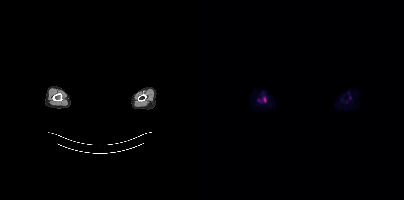
Left: CT. Right: PSMA PET, same axial level, 18F-PSMA tracer. Slice position z = -859 mm. A rectangular block over the head has been blanked out for de-identification. Coordinates are pixels of the whole 404×200 image, on the PET (right) panel. Small PSMA-avid focus (2 to 4 PET voxels across) near (center x, center y): (264, 99).